Technique: Left: CT. Right: PSMA PET, same axial level, 18F tracer. slice 229 of 411.
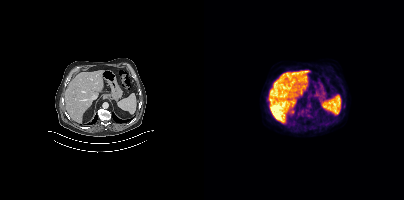
Findings: Only PSMA-avid lesion pieces thinner than 2 PET voxels on this slice (not listed).